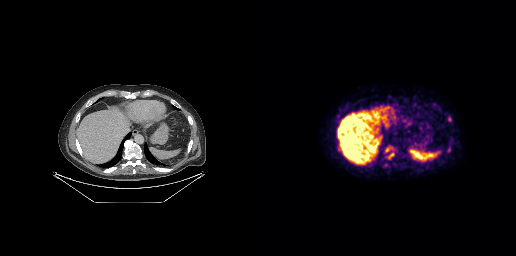
- Two-panel axial: CT | PSMA PET, 18F tracer
- acquired on GE Discovery 690
- PET matrix 256×256, 2.7 mm in-plane voxel size
Findings: Coordinates are pixels of the whole 516×256 image, on the PET (right) panel. PSMA-avid tumor lesion bounding boxes (x1, y1, x2, y2): x1=448 y1=116 x2=451 y2=121 / x1=389 y1=153 x2=393 y2=158. Small PSMA-avid foci (2 to 4 PET voxels across) near (center x, center y): (387, 149) / (449, 149).